Two-panel axial: CT | PSMA PET, 18F-PSMA tracer. Acquired on Siemens Biograph 64-4R TruePoint. Slice position z = -1126 mm. PET matrix 168×168, 4.1 mm in-plane voxel size.
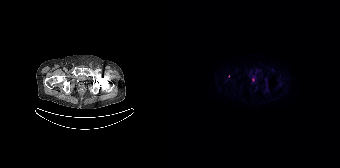
Only PSMA-avid lesion pieces thinner than 2 PET voxels on this slice (not listed).